Left: CT. Right: PSMA PET, same axial level, 18F-PSMA tracer. Acquired on Siemens Biograph mCT Flow 20. Slice position z = 62 mm.
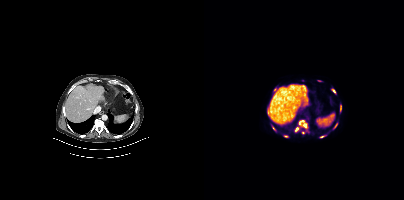
Coordinates are pixels of the whole 404×200 image, on the PET (right) panel. (showing 9 of 10 foci) PSMA-avid tumor lesion bounding boxes (x1, y1, x2, y2): x1=299 y1=120 x2=303 y2=124 | x1=272 y1=126 x2=275 y2=130 | x1=335 y1=123 x2=337 y2=127. Small PSMA-avid foci (2 to 4 PET voxels across) near (center x, center y): (304, 125) | (334, 91) | (297, 129) | (285, 136) | (321, 136) | (275, 89).